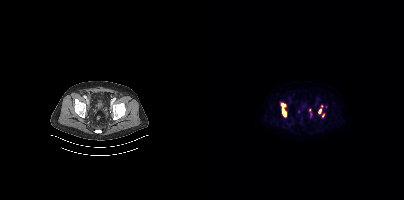
{"image_size":[404,200],"boxes_on":"pet_panel","coord_format":"x0,y0,x1,y1","lesion_bboxes":[[281,103,286,116],[318,109,321,113]],"small_foci_centers":[[323,115],[321,105],[309,109]],"modality":"PSMA PET/CT","view":"axial","tracer":"18F-PSMA"}